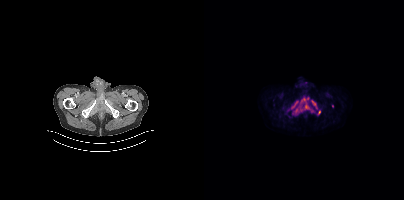
Coordinates are pixels of the whole 404×200 image, on the PET (right) panel. PSMA-avid tumor lesion bounding boxes (x1, y1, x2, y2): x1=293 y1=97 x2=313 y2=114; x1=311 y1=100 x2=317 y2=109; x1=291 y1=101 x2=298 y2=109. Small PSMA-avid foci (2 to 4 PET voxels across) near (center x, center y): (319, 112); (332, 106); (305, 82).